De-identified by setting a box covering the face to black before release. Paired axial CT (left) and PSMA PET (right), 18F-PSMA tracer. Acquired on Siemens Biograph mCT Flow 20. PET matrix 200×200, 4.1 mm in-plane voxel size.
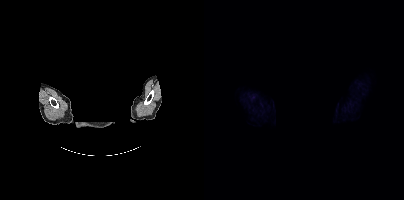
Negative for PSMA-avid disease on this slice.